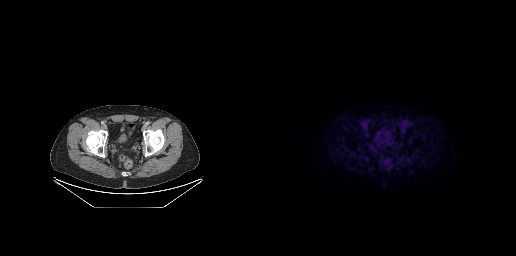
This slice has no annotated PSMA-avid lesion.